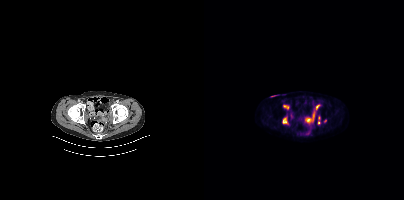
{"modality":"PSMA PET/CT","view":"axial","tracer":"18F","image_size":[404,200],"boxes_on":"pet_panel","coord_format":"x0,y0,x1,y1","partial":true,"lesion_bboxes":[[282,116,287,124],[283,104,288,109],[316,105,319,109]],"small_foci_centers":[[308,120],[318,122]]}